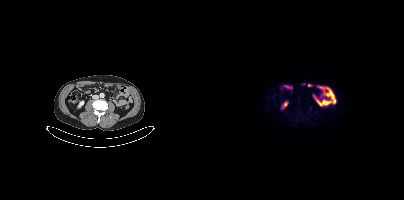
Coordinates are pixels of the whole 404×200 image, on the PET (right) panel. Small PSMA-avid focus (2 to 4 PET voxels across) near (center x, center y): (310, 108).